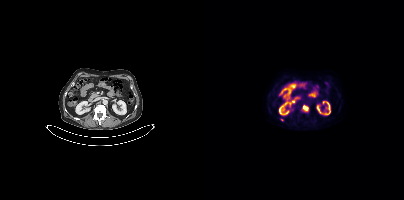
Coordinates are pixels of the whole 404×200 image, on the PET (right) panel. PSMA-avid tumor lesion bounding box (x1, y1, x2, y2): x1=303 y1=105 x2=308 y2=110. Small PSMA-avid focus (2 to 4 PET voxels across) near (center x, center y): (281, 119).